Technique: Left: CT. Right: PSMA PET, same axial level, 18F tracer. slice position z = -463 mm.
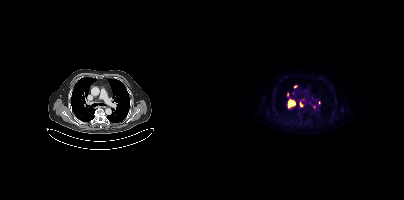
Findings: Coordinates are pixels of the whole 404×200 image, on the PET (right) panel. Small PSMA-avid focus (2 to 4 PET voxels across) near (center x, center y): (301, 105).